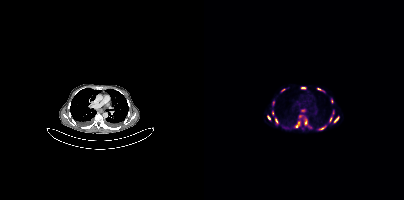
Coordinates are pixels of the whole 404×200 image, on the PET (right) panel. (showing 14 of 15 foci) PSMA-avid tumor lesion bounding boxes (x0, y0)-(x1, y1): (295, 122)-(299, 127) | (334, 117)-(338, 122) | (320, 125)-(326, 129) | (317, 88)-(323, 91) | (331, 99)-(333, 103) | (305, 120)-(306, 124) | (281, 89)-(285, 91) | (273, 101)-(274, 105). Small PSMA-avid foci (2 to 4 PET voxels across) near (center x, center y): (309, 126) | (268, 117) | (303, 87) | (276, 120) | (272, 113) | (330, 119).